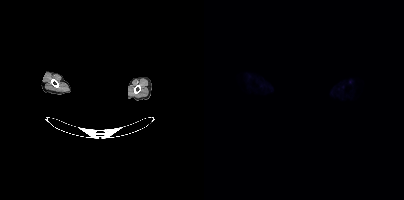
deidentification: rectangular block over head set to black | modality: PSMA PET/CT | tracer: 18F | view: axial | PET matrix: 200×200
This slice has no annotated PSMA-avid lesion.